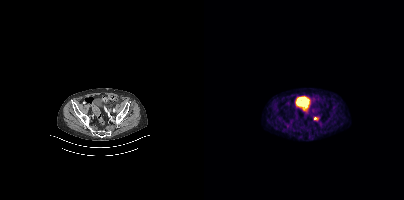
Paired axial CT (left) and PSMA PET (right), 68Ga tracer. PET matrix 200×200, 4.1 mm in-plane voxel size. Coordinates are pixels of the whole 404×200 image, on the PET (right) panel. Small PSMA-avid focus (2 to 4 PET voxels across) near (center x, center y): (315, 118).